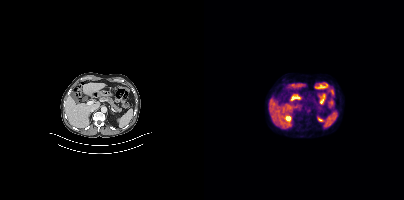
- Paired axial CT (left) and PSMA PET (right), 68Ga-PSMA tracer
- acquired on Siemens Biograph mCT Flow 20
Findings: No PSMA-avid tumor lesions on this slice.